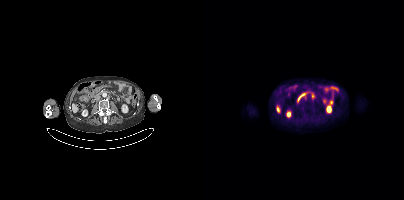
modality: PSMA PET/CT | tracer: [18F]PSMA-1007 | view: axial
Coordinates are pixels of the whole 404×200 image, on the PET (right) panel. PSMA-avid tumor lesion bounding box (x1, y1, x2, y2): x1=303 y1=96 x2=306 y2=100.